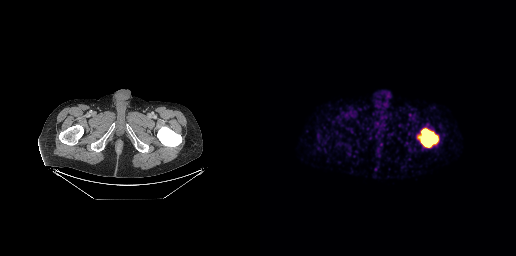
modality: PSMA PET/CT | tracer: 68Ga | view: axial
Coordinates are pixels of the whole 516×256 image, on the PET (right) panel. PSMA-avid tumor lesion bounding box (x0, y0)-(x1, y1): (418, 128)-(438, 147).